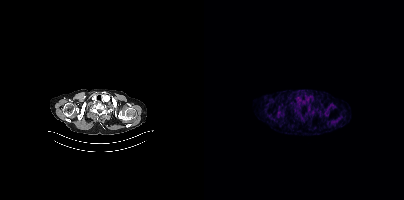
Technique: Paired axial CT (left) and PSMA PET (right), 68Ga-PSMA tracer. PET matrix 200×200, 4.1 mm in-plane voxel size.
Findings: No tumor lesions annotated on this slice.